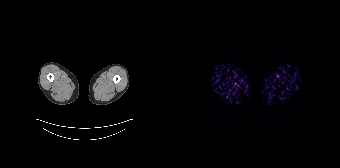
{"modality":"PSMA PET/CT","view":"axial","tracer":"68Ga","image_size":[340,168],"boxes_on":"pet_panel","coord_format":"x0,y0,x1,y1","psma_avid_lesions":false}